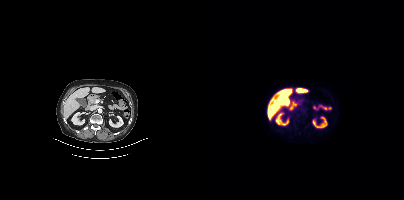
Negative for PSMA-avid disease on this slice.